modality: PSMA PET/CT | tracer: [18F]PSMA-1007 | view: axial | PET matrix: 200×200
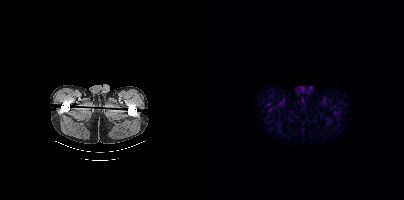
No PSMA-avid tumor lesions on this slice.